Technique: Two-panel axial: CT | PSMA PET, 18F tracer. PET matrix 200×200, 4.1 mm in-plane voxel size.
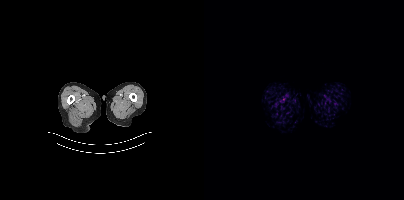
Findings: No PSMA-avid tumor lesions on this slice.